Paired axial CT (left) and PSMA PET (right), 18F tracer. Acquired on Siemens Biograph mCT Flow 20. PET matrix 200×200, 4.1 mm in-plane voxel size.
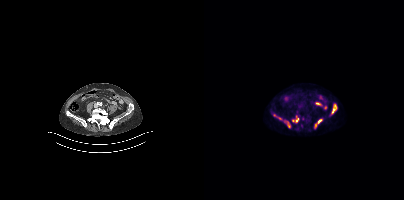
Coordinates are pixels of the whole 404×200 image, on the PET (right) panel. PSMA-avid tumor lesion bounding boxes:
| # | x0 | y0 | x1 | y1 |
|---|---|---|---|---|
| 1 | 331 | 103 | 337 | 114 |
| 2 | 292 | 115 | 299 | 123 |
| 3 | 314 | 119 | 322 | 128 |
| 4 | 287 | 121 | 290 | 127 |
Small PSMA-avid foci (2 to 4 PET voxels across) near (center x, center y): (280, 118); (274, 114).